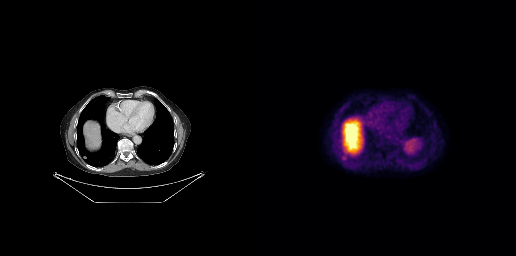
modality: PSMA PET/CT | tracer: 18F-PSMA | view: axial
Coordinates are pixels of the whole 516×256 image, on the PET (right) panel. Small PSMA-avid focus (2 to 4 PET voxels across) near (center x, center y): (343, 157).